Technique: Paired axial CT (left) and PSMA PET (right), [18F]PSMA-1007 tracer. acquired on GE Discovery 690. slice 278 of 299. PET matrix 256×256, 2.7 mm in-plane voxel size.
Note: Face de-identified by blanking a block of the head.
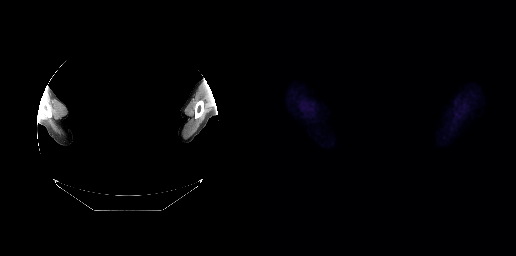
Findings: Negative for PSMA-avid disease on this slice.